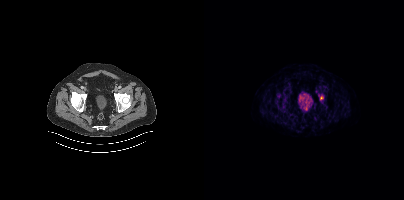
modality: PSMA PET/CT | tracer: 18F-PSMA | view: axial
Coordinates are pixels of the whole 404×200 image, on the PET (right) panel. PSMA-avid tumor lesion bounding box (x1, y1, x2, y2): x1=320 y1=95 x2=323 y2=100.